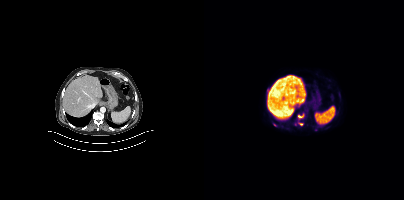
{"modality":"PSMA PET/CT","view":"axial","tracer":"18F-PSMA","image_size":[404,200],"boxes_on":"pet_panel","coord_format":"x0,y0,x1,y1","lesion_bboxes":[[298,114,303,118]],"small_foci_centers":[[300,124],[274,124]]}